Technique: Left: CT. Right: PSMA PET, same axial level, [68Ga]Ga-PSMA-11 tracer. slice position z = -1732 mm. PET matrix 200×200, 4.1 mm in-plane voxel size.
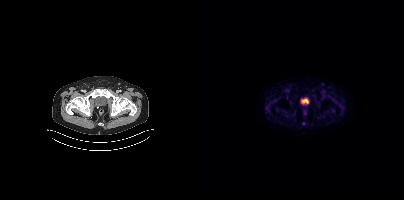
Findings: Only PSMA-avid lesion pieces thinner than 2 PET voxels on this slice (not listed).